modality: PSMA PET/CT | tracer: 68Ga | view: axial
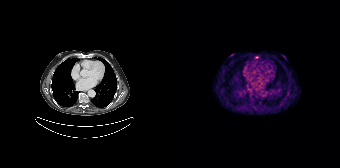
Coordinates are pixels of the whole 340×168 image, on the PET (right) panel. Small PSMA-avid focus (2 to 4 PET voxels across) near (center x, center y): (256, 57).